Two-panel axial: CT | PSMA PET, [18F]PSMA-1007 tracer. Slice position z = -452 mm.
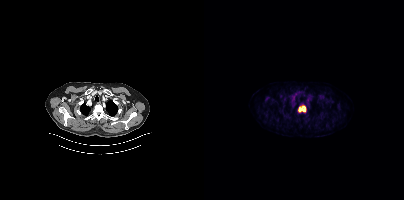
Coordinates are pixels of the whole 404×200 image, on the PET (right) panel. PSMA-avid tumor lesion bounding boxes:
| # | x0 | y0 | x1 | y1 |
|---|---|---|---|---|
| 1 | 298 | 105 | 306 | 112 |